Technique: Paired axial CT (left) and PSMA PET (right), [18F]PSMA-1007 tracer. acquired on Siemens Biograph mCT Flow 20. slice position z = -1493 mm.
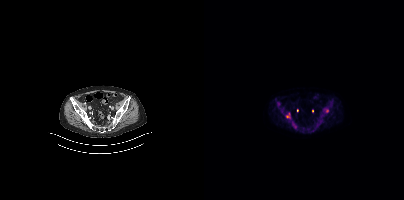
Findings: Coordinates are pixels of the whole 404×200 image, on the PET (right) panel. (showing 4 of 5 foci) PSMA-avid tumor lesion bounding boxes (x0,y0,x1,y1): [277,101,283,112]; [286,113,290,119]. Small PSMA-avid foci (2 to 4 PET voxels across) near (center x, center y): (326, 110); (295, 125).